Technique: Paired axial CT (left) and PSMA PET (right), 18F tracer. acquired on Siemens Biograph mCT Flow 20. slice position z = -1560 mm.
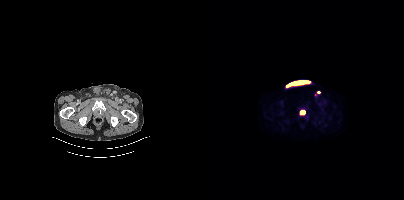
Findings: Coordinates are pixels of the whole 404×200 image, on the PET (right) panel. PSMA-avid tumor lesion bounding box (x1, y1, x2, y2): x1=300 y1=110 x2=305 y2=114. Small PSMA-avid focus (2 to 4 PET voxels across) near (center x, center y): (318, 92).